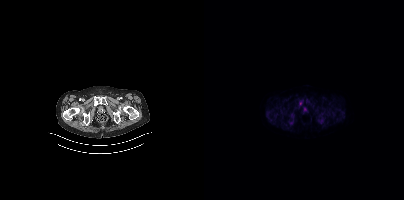
Coordinates are pixels of the whole 404×200 image, on the PET (right) panel. Small PSMA-avid focus (2 to 4 PET voxels across) near (center x, center y): (300, 103).